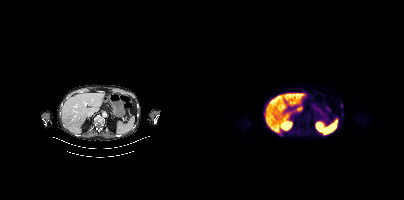
Findings: Coordinates are pixels of the whole 404×200 image, on the PET (right) panel. PSMA-avid tumor lesion bounding boxes (x0,y0,x1,y1): [341,103,342,107], [341,113,342,117].
- Paired axial CT (left) and PSMA PET (right), [18F]PSMA-1007 tracer